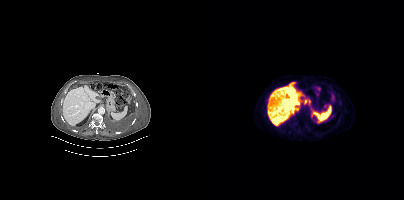
Coordinates are pixels of the whole 404×200 image, on the PET (right) panel. PSMA-avid tumor lesion bounding box (x0,y0,x1,y1): [304,100,310,103].